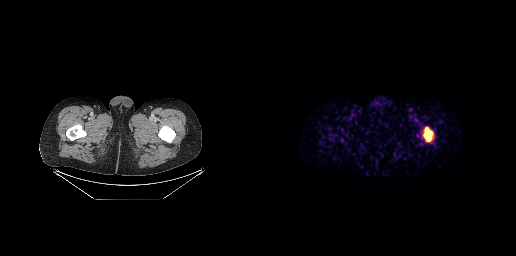
Two-panel axial: CT | PSMA PET, 68Ga-PSMA tracer.
Coordinates are pixels of the whole 516×256 image, on the PET (right) panel. PSMA-avid tumor lesion bounding boxes:
| # | x0 | y0 | x1 | y1 |
|---|---|---|---|---|
| 1 | 423 | 127 | 433 | 141 |